modality: PSMA PET/CT | tracer: 18F | view: axial | PET matrix: 200×200
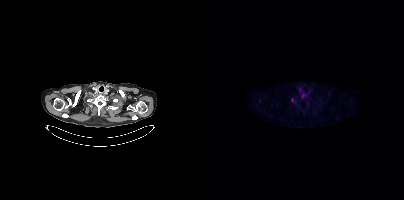
Coordinates are pixels of the whole 404×200 image, on the PET (right) panel. (showing 2 of 3 foci) PSMA-avid tumor lesion bounding boxes (x1, y1, x2, y2): x1=301 y1=94 x2=306 y2=98 / x1=291 y1=98 x2=293 y2=102.